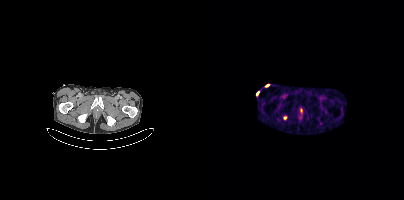
modality: PSMA PET/CT | tracer: [68Ga]Ga-PSMA-11 | view: axial
Coordinates are pixels of the whole 404×200 image, on the PET (right) panel. Small PSMA-avid focus (2 to 4 PET voxels across) near (center x, center y): (284, 117).